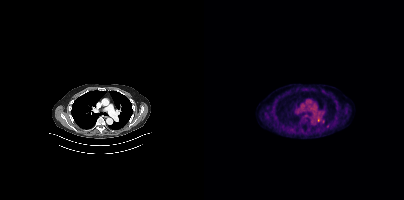
Technique: Left: CT. Right: PSMA PET, same axial level, 18F tracer. acquired on Siemens Biograph mCT Flow 20.
Findings: Coordinates are pixels of the whole 404×200 image, on the PET (right) panel. Small PSMA-avid foci (2 to 4 PET voxels across) near (center x, center y): (318, 119); (328, 126).